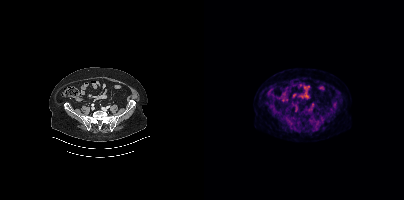
This slice has no annotated PSMA-avid lesion.
modality: PSMA PET/CT | tracer: 18F-PSMA | view: axial | PET matrix: 200×200